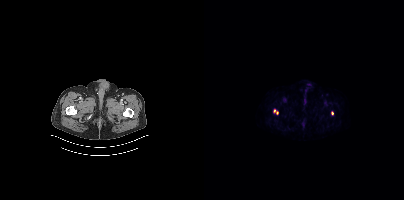
Left: CT. Right: PSMA PET, same axial level, 18F-PSMA tracer. PET matrix 200×200, 4.1 mm in-plane voxel size.
Coordinates are pixels of the whole 404×200 image, on the PET (right) panel. PSMA-avid tumor lesion bounding boxes:
| # | x0 | y0 | x1 | y1 |
|---|---|---|---|---|
| 1 | 273 | 109 | 278 | 114 |
| 2 | 331 | 111 | 333 | 115 |